modality: PSMA PET/CT | tracer: 68Ga | view: axial | PET matrix: 168×168
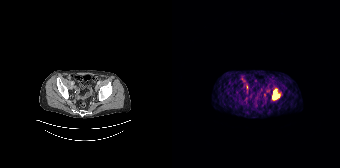
Coordinates are pixels of the whole 340×168 image, on the PET (right) panel. PSMA-avid tumor lesion bounding box (x1, y1, x2, y2): x1=273 y1=89 x2=279 y2=99.